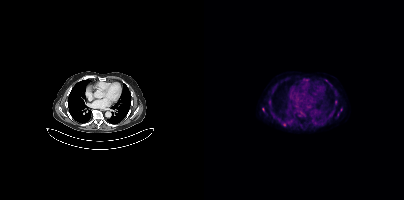
{"modality":"PSMA PET/CT","view":"axial","tracer":"18F-PSMA","image_size":[404,200],"boxes_on":"pet_panel","coord_format":"x0,y0,x1,y1","partial":true,"lesion_bboxes":[],"small_foci_centers":[[263,109],[269,101],[284,124],[326,80],[273,116]]}